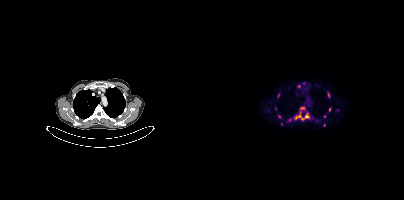
Two-panel axial: CT | PSMA PET, 18F-PSMA tracer.
Coordinates are pixels of the whole 404×200 image, on the PET (right) panel. PSMA-avid tumor lesion bounding boxes (partial; 3 more foci not listed):
| # | x0 | y0 | x1 | y1 |
|---|---|---|---|---|
| 1 | 293 | 106 | 310 | 120 |
| 2 | 327 | 92 | 330 | 98 |
| 3 | 328 | 107 | 331 | 111 |
| 4 | 277 | 93 | 279 | 97 |
Small PSMA-avid foci (2 to 4 PET voxels across) near (center x, center y): (298, 86); (279, 116); (288, 119); (324, 125); (324, 116); (281, 124); (275, 108).